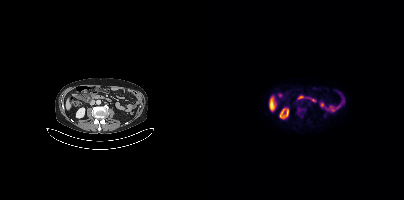
{"modality":"PSMA PET/CT","view":"axial","tracer":"[18F]PSMA-1007","image_size":[404,200],"boxes_on":"pet_panel","coord_format":"x0,y0,x1,y1","lesion_bboxes":[[298,108,302,111]]}